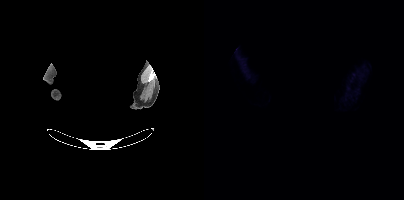
Findings: Negative for PSMA-avid disease on this slice.
- Two-panel axial: CT | PSMA PET, 18F tracer
- acquired on Siemens Biograph mCT Flow 20
- slice position z = -295 mm
- facial anatomy redacted by setting a rectangular region of the head to black